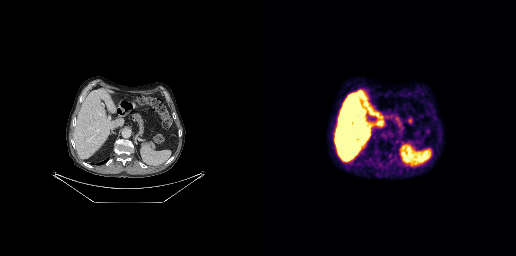
Negative for PSMA-avid disease on this slice.